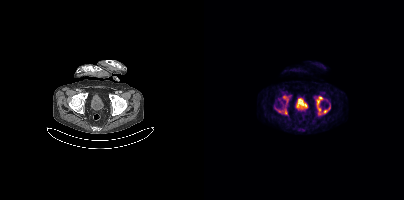
{"modality":"PSMA PET/CT","view":"axial","tracer":"18F-PSMA","image_size":[404,200],"boxes_on":"pet_panel","coord_format":"x0,y0,x1,y1","partial":true,"lesion_bboxes":[[316,96,322,114],[282,95,291,106],[323,108,329,113],[284,109,287,114]],"small_foci_centers":[[279,111]]}